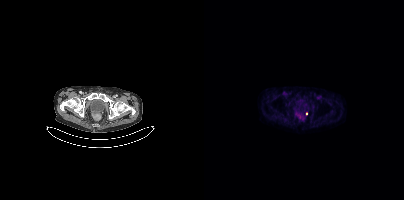
{"modality":"PSMA PET/CT","view":"axial","tracer":"18F","image_size":[404,200],"boxes_on":"pet_panel","coord_format":"x0,y0,x1,y1","lesion_bboxes":[],"small_foci_centers":[[296,113],[306,113]]}